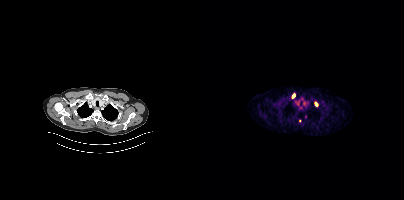
Coordinates are pixels of the whole 404×200 image, on the PET (right) panel. PSMA-avid tumor lesion bounding box (x1, y1, x2, y2): x1=315 y1=102 x2=317 y2=106. Small PSMA-avid foci (2 to 4 PET voxels across) near (center x, center y): (293, 96); (299, 120). Paired axial CT (left) and PSMA PET (right), 68Ga-PSMA tracer.